Paired axial CT (left) and PSMA PET (right), 18F tracer. Acquired on Siemens Biograph mCT Flow 20. Slice 41 of 403.
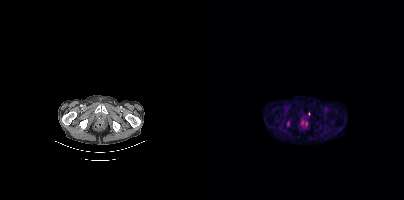
Coordinates are pixels of the whole 404×200 image, on the PET (right) panel. PSMA-avid tumor lesion bounding box (x0,y0,x1,y1): [287,121,289,126]. Small PSMA-avid focus (2 to 4 PET voxels across) near (center x, center y): (308, 113).